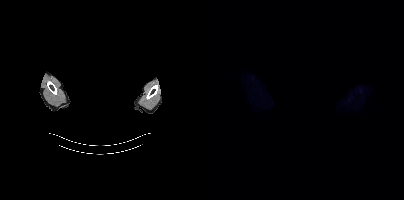
This slice has no annotated PSMA-avid lesion.
The face region was removed for patient privacy by blanking a rectangle over the head.